modality: PSMA PET/CT | tracer: 18F-PSMA | view: axial | PET matrix: 200×200
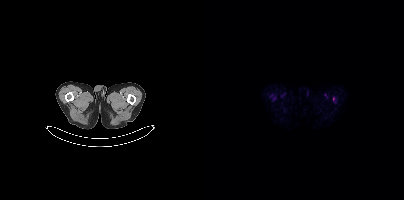
Coordinates are pixels of the whole 404×200 image, on the PET (right) panel. Small PSMA-avid focus (2 to 4 PET voxels across) near (center x, center y): (333, 98).